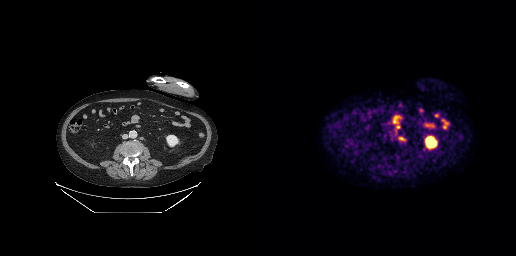
Coordinates are pixels of the whole 516×256 image, on the PET (right) panel. Small PSMA-avid foci (2 to 4 PET voxels across) near (center x, center y): (401, 138); (398, 127).